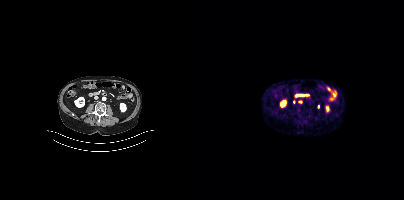
{"modality":"PSMA PET/CT","view":"axial","tracer":"68Ga","image_size":[404,200],"boxes_on":"pet_panel","coord_format":"x0,y0,x1,y1","lesion_bboxes":[],"small_foci_centers":[[300,101]]}